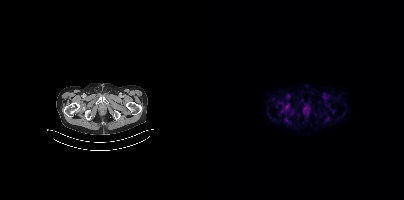
modality: PSMA PET/CT | tracer: 18F-PSMA | view: axial | PET matrix: 200×200
Coordinates are pixels of the whole 404×200 image, on the PET (right) panel. Small PSMA-avid focus (2 to 4 PET voxels across) near (center x, center y): (276, 106).